- Two-panel axial: CT | PSMA PET, 18F tracer
- PET matrix 200×200, 4.1 mm in-plane voxel size
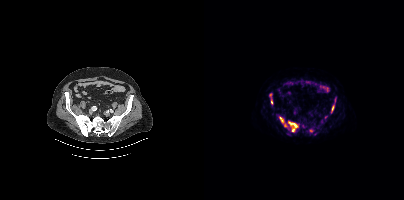
Findings: Coordinates are pixels of the whole 404×200 image, on the PET (right) panel. (showing 6 of 7 foci) PSMA-avid tumor lesion bounding boxes (x0, y0)-(x1, y1): (288, 121)-(298, 132) | (279, 117)-(286, 126) | (331, 105)-(334, 112) | (271, 100)-(272, 104). Small PSMA-avid foci (2 to 4 PET voxels across) near (center x, center y): (311, 130) | (270, 94).